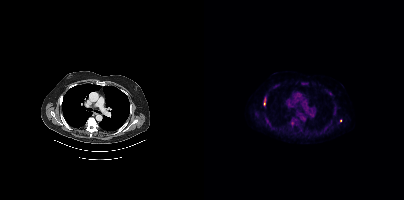
{"image_size":[404,200],"boxes_on":"pet_panel","coord_format":"x0,y0,x1,y1","lesion_bboxes":[[265,116,270,125],[291,120,295,126],[263,98,265,105]],"small_foci_centers":[[340,120]],"modality":"PSMA PET/CT","view":"axial","tracer":"[18F]PSMA-1007"}